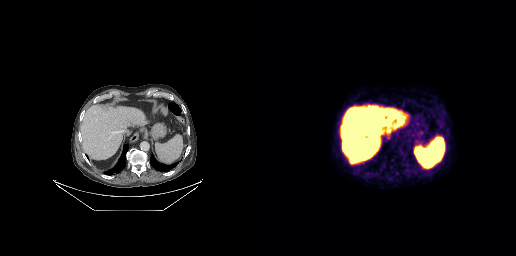
Paired axial CT (left) and PSMA PET (right), 18F tracer. PET matrix 256×256, 2.7 mm in-plane voxel size. No tumor lesions annotated on this slice.